- Left: CT. Right: PSMA PET, same axial level, 18F tracer
- acquired on Siemens Biograph mCT Flow 20
- slice position z = -666 mm
- PET matrix 200×200, 4.1 mm in-plane voxel size
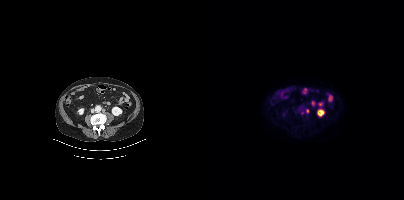
Findings: Coordinates are pixels of the whole 404×200 image, on the PET (right) panel. Small PSMA-avid focus (2 to 4 PET voxels across) near (center x, center y): (307, 110).